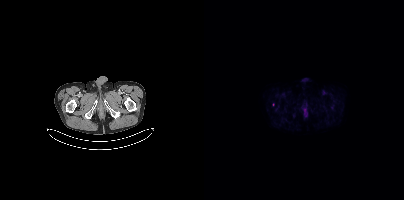
Coordinates are pixels of the whole 404×200 image, on the PET (right) panel. PSMA-avid tumor lesion bounding box (x0, y0)-(x1, y1): (304, 108)-(307, 117). Small PSMA-avid focus (2 to 4 PET voxels across) near (center x, center y): (273, 104).